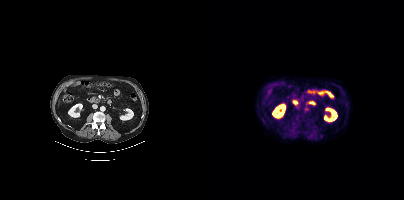
This slice has no annotated PSMA-avid lesion.
modality: PSMA PET/CT | tracer: [18F]PSMA-1007 | view: axial